modality: PSMA PET/CT | tracer: [18F]PSMA-1007 | view: axial
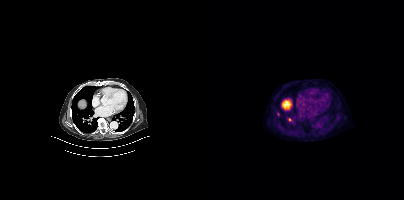
Coordinates are pixels of the whole 404×200 image, on the PET (right) panel. Small PSMA-avid foci (2 to 4 PET voxels across) near (center x, center y): (289, 119) / (278, 114).